- Two-panel axial: CT | PSMA PET, 68Ga-PSMA tracer
- acquired on Siemens Biograph 64-4R TruePoint
- slice position z = -993 mm
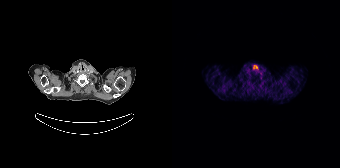
Findings: No tumor lesions annotated on this slice.